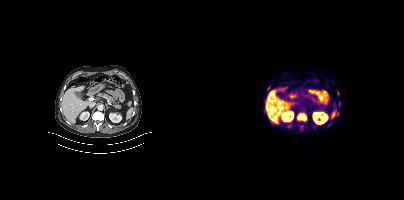
Findings: Coordinates are pixels of the whole 404×200 image, on the PET (right) panel. (showing 3 of 6 foci) PSMA-avid tumor lesion bounding box (x0,y0,x1,y1): [298,114,306,121]. Small PSMA-avid foci (2 to 4 PET voxels across) near (center x, center y): (337, 114) (268, 87).
Technique: Paired axial CT (left) and PSMA PET (right), 18F-PSMA tracer. slice 218 of 429.